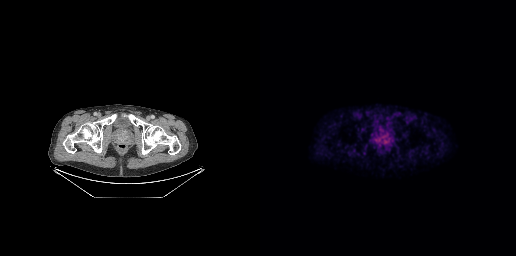
Coordinates are pixels of the whole 516×256 image, on the PET (right) panel. PSMA-avid tumor lesion bounding box (x0, y0)-(x1, y1): (374, 131)-(389, 146).
modality: PSMA PET/CT | tracer: 18F | view: axial